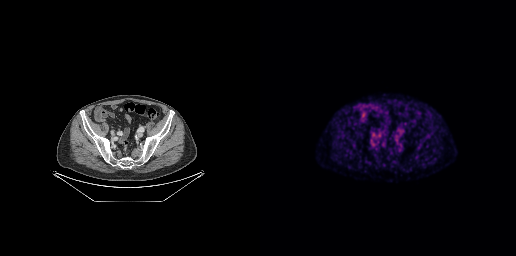
No PSMA-avid tumor lesions on this slice.